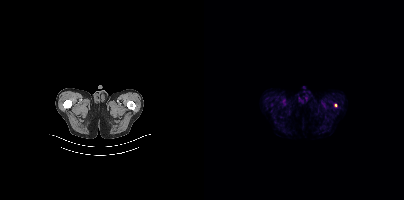
Findings: Coordinates are pixels of the whole 404×200 image, on the PET (right) panel. Small PSMA-avid focus (2 to 4 PET voxels across) near (center x, center y): (335, 105).
Technique: Left: CT. Right: PSMA PET, same axial level, 18F tracer.